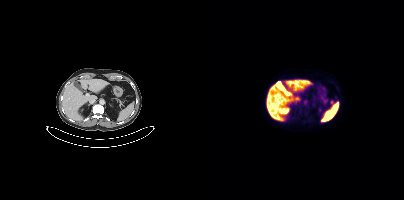
- Paired axial CT (left) and PSMA PET (right), [18F]PSMA-1007 tracer
- slice 228 of 423
- PET matrix 200×200, 4.1 mm in-plane voxel size
Findings: Coordinates are pixels of the whole 404×200 image, on the PET (right) panel. Small PSMA-avid focus (2 to 4 PET voxels across) near (center x, center y): (331, 102).